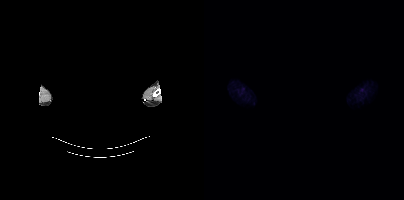
{"modality":"PSMA PET/CT","view":"axial","tracer":"18F","image_size":[404,200],"boxes_on":"pet_panel","coord_format":"x0,y0,x1,y1","psma_avid_lesions":false,"deidentification":"facial region redacted"}